Paired axial CT (left) and PSMA PET (right), 18F-PSMA tracer. PET matrix 200×200, 4.1 mm in-plane voxel size.
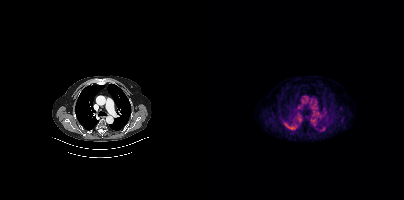
This slice has no annotated PSMA-avid lesion.